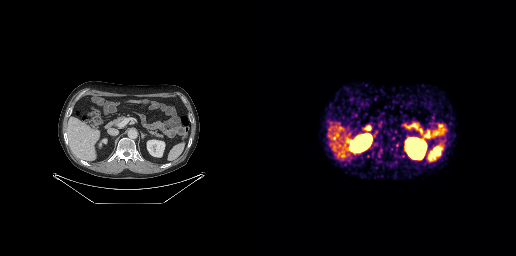
Two-panel axial: CT | PSMA PET, [68Ga]Ga-PSMA-11 tracer. Acquired on GE Discovery 690. Slice 141 of 263. No tumor lesions annotated on this slice.